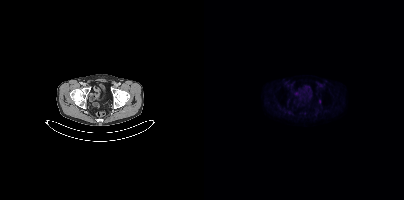
Coordinates are pixels of the whole 404×200 image, on the PET (right) panel. Small PSMA-avid focus (2 to 4 PET voxels across) near (center x, center y): (319, 101).